Paired axial CT (left) and PSMA PET (right), 18F-PSMA tracer. Slice 191 of 454.
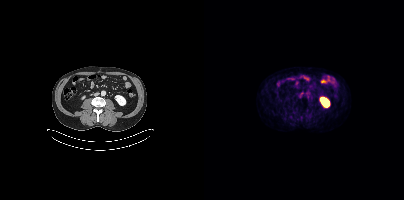
Coordinates are pixels of the whole 404×200 image, on the PET (right) panel. Small PSMA-avid focus (2 to 4 PET voxels across) near (center x, center y): (301, 93).